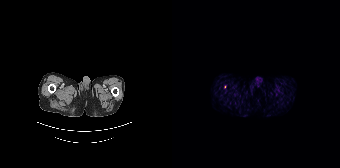
{"modality":"PSMA PET/CT","view":"axial","tracer":"[68Ga]Ga-PSMA-11","image_size":[340,168],"boxes_on":"pet_panel","coord_format":"x0,y0,x1,y1","lesion_bboxes":[],"small_foci_centers":[[224,86]]}